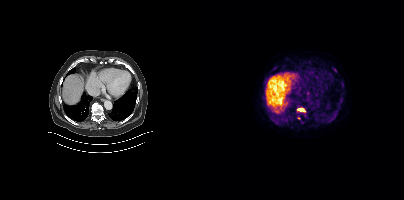
Findings: Coordinates are pixels of the whole 404×200 image, on the PET (right) panel. PSMA-avid tumor lesion bounding boxes (x1, y1, x2, y2): x1=331 y1=114 x2=337 y2=119; x1=323 y1=119 x2=329 y2=123; x1=340 y1=98 x2=343 y2=102; x1=341 y1=82 x2=344 y2=86. Small PSMA-avid foci (2 to 4 PET voxels across) near (center x, center y): (334, 69); (300, 109).
- Paired axial CT (left) and PSMA PET (right), [18F]PSMA-1007 tracer
- acquired on Siemens Biograph mCT Flow 20
- slice position z = -450 mm